An anonymization step blacked out a rectangle over the head in this scan. Paired axial CT (left) and PSMA PET (right), 18F-PSMA tracer. Acquired on GE Discovery 690.
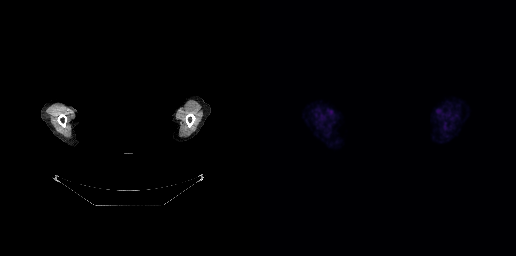
Negative for PSMA-avid disease on this slice.